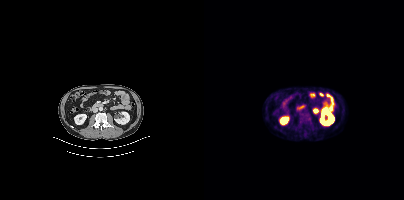
- Paired axial CT (left) and PSMA PET (right), [18F]PSMA-1007 tracer
- acquired on Siemens Biograph mCT Flow 20
- slice 176 of 448
- PET matrix 200×200, 4.1 mm in-plane voxel size
Findings: Coordinates are pixels of the whole 404×200 image, on the PET (right) panel. PSMA-avid tumor lesion bounding box (x1, y1, x2, y2): x1=299 y1=113 x2=311 y2=123.